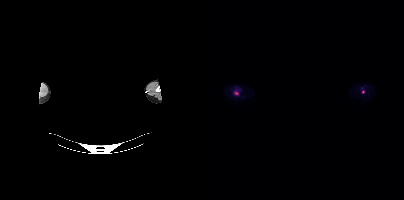
Any black rectangle over the head is a privacy mask, not anatomy.
Coordinates are pixels of the whole 404×200 image, on the PET (right) panel. Small PSMA-avid foci (2 to 4 PET voxels across) near (center x, center y): (236, 93), (362, 91).